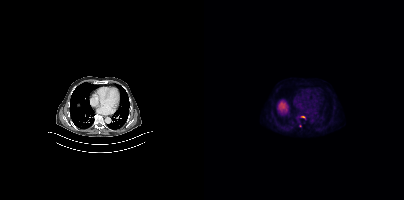
modality: PSMA PET/CT | tracer: [18F]PSMA-1007 | view: axial
Coordinates are pixels of the whole 404×200 image, on the PET (right) panel. (showing 1 of 2 foci) Small PSMA-avid focus (2 to 4 PET voxels across) near (center x, center y): (302, 116).